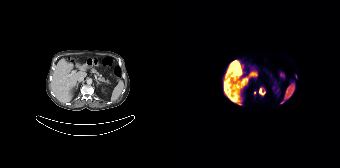
Coordinates are pixels of the whole 340×168 image, on the PET (right) panel. PSMA-avid tumor lesion bounding boxes (partial; 1 more focus not listed):
| # | x0 | y0 | x1 | y1 |
|---|---|---|---|---|
| 1 | 259 | 87 | 265 | 96 |
Small PSMA-avid focus (2 to 4 PET voxels across) near (center x, center y): (255, 92).
Left: CT. Right: PSMA PET, same axial level, 18F-PSMA tracer.